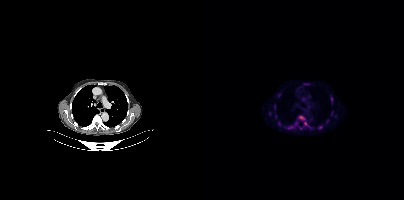
{"modality":"PSMA PET/CT","view":"axial","tracer":"18F-PSMA","image_size":[404,200],"boxes_on":"pet_panel","coord_format":"x0,y0,x1,y1","partial":true,"lesion_bboxes":[[299,116,305,119],[288,126,292,128],[274,105,275,109]],"small_foci_centers":[[305,123],[269,113],[275,116],[331,97],[320,127]]}